modality: PSMA PET/CT | tracer: 18F-PSMA | view: axial | PET matrix: 200×200
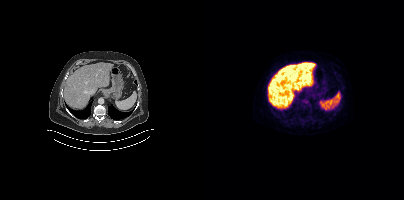
Only PSMA-avid lesion pieces thinner than 2 PET voxels on this slice (not listed).